Two-panel axial: CT | PSMA PET, 68Ga tracer. Slice 10 of 165.
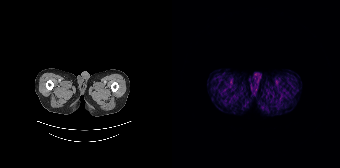
This slice has no annotated PSMA-avid lesion.